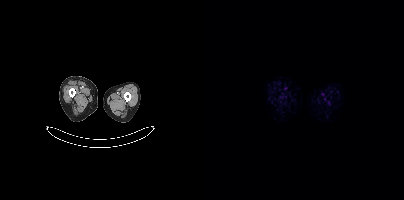
{"modality":"PSMA PET/CT","view":"axial","tracer":"18F-PSMA","image_size":[404,200],"boxes_on":"pet_panel","coord_format":"x0,y0,x1,y1","psma_avid_lesions":false}